modality: PSMA PET/CT | tracer: [68Ga]Ga-PSMA-11 | view: axial
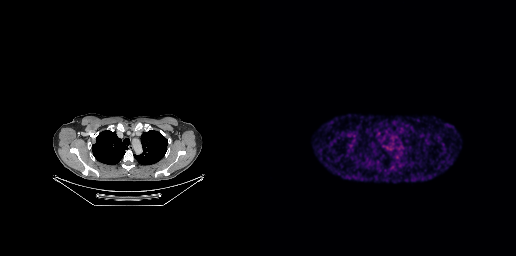
No PSMA-avid tumor lesions on this slice.